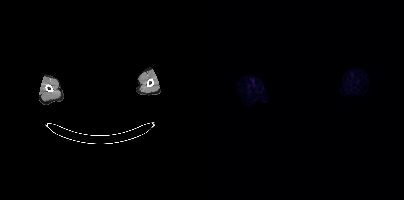
- Left: CT. Right: PSMA PET, same axial level, 18F-PSMA tracer
- acquired on Siemens Biograph mCT Flow 20
- PET matrix 200×200, 4.1 mm in-plane voxel size
- the head region is masked for de-identification
Findings: Negative for PSMA-avid disease on this slice.